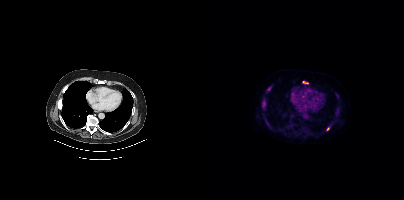
Technique: Left: CT. Right: PSMA PET, same axial level, 18F-PSMA tracer.
Findings: Coordinates are pixels of the whole 404×200 image, on the PET (right) panel. (showing 4 of 5 foci) PSMA-avid tumor lesion bounding boxes (x0, y0)-(x1, y1): (262, 100)-(265, 108); (267, 86)-(271, 91); (302, 81)-(308, 83). Small PSMA-avid focus (2 to 4 PET voxels across) near (center x, center y): (327, 128).